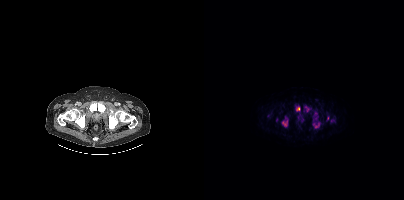
{"modality":"PSMA PET/CT","view":"axial","tracer":"18F-PSMA","image_size":[404,200],"boxes_on":"pet_panel","coord_format":"x0,y0,x1,y1","partial":true,"lesion_bboxes":[[282,120,287,126],[295,105,300,110],[315,123,319,127]],"small_foci_centers":[[327,118],[308,109]]}